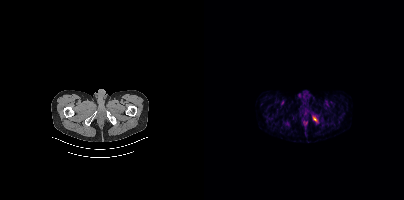
Findings: Coordinates are pixels of the whole 404×200 image, on the PET (right) panel. PSMA-avid tumor lesion bounding box (x0,y0,x1,y1): [313,117,316,121].
Technique: Two-panel axial: CT | PSMA PET, [68Ga]Ga-PSMA-11 tracer. slice 29 of 409.